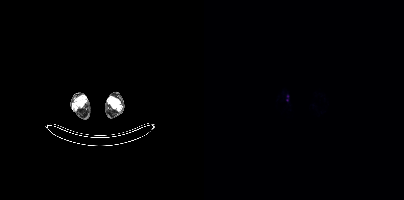
Coordinates are pixels of the whole 404×200 image, on the PET (right) panel. Small PSMA-avid foci (2 to 4 PET voxels across) near (center x, center y): (287, 95) / (287, 99).